Paired axial CT (left) and PSMA PET (right), [18F]PSMA-1007 tracer. Slice position z = 50 mm.
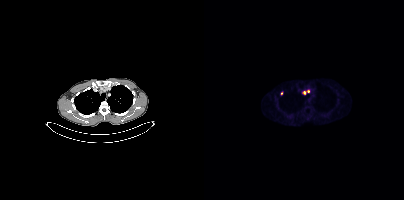
Coordinates are pixels of the whole 404×200 image, on the PET (right) panel. Small PSMA-avid foci (2 to 4 PET voxels across) near (center x, center y): (281, 93) | (308, 91) | (304, 92).